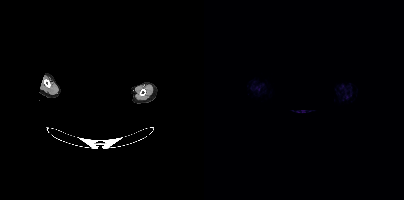
A rectangle over the head was blacked out to remove identifiable facial features. Two-panel axial: CT | PSMA PET, 18F-PSMA tracer. Negative for PSMA-avid disease on this slice.